deidentification: privacy mask over head | modality: PSMA PET/CT | tracer: 18F-PSMA | view: axial | PET matrix: 200×200
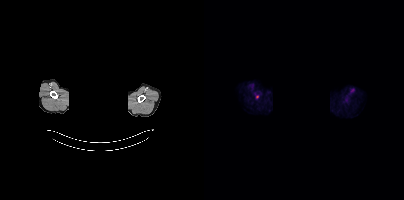
Coordinates are pixels of the whole 404×200 image, on the PET (right) panel. Small PSMA-avid focus (2 to 4 PET voxels across) near (center x, center y): (257, 96).